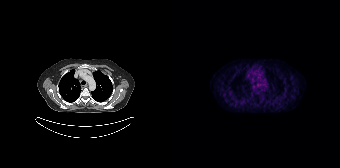
Paired axial CT (left) and PSMA PET (right), 68Ga-PSMA tracer. Acquired on Siemens Biograph 64-4R TruePoint. PET matrix 168×168, 4.1 mm in-plane voxel size. No tumor lesions annotated on this slice.